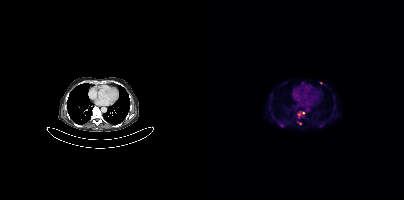
modality: PSMA PET/CT | tracer: 18F | view: axial | PET matrix: 200×200
Coordinates are pixels of the whole 404×200 image, on the PET (right) panel. (showing 4 of 7 foci) PSMA-avid tumor lesion bounding box (x0,y0,x1,y1): [297,122,301,124]. Small PSMA-avid foci (2 to 4 PET voxels across) near (center x, center y): (279, 123), (321, 82), (303, 112).